- Two-panel axial: CT | PSMA PET, 18F tracer
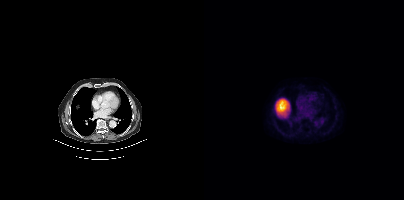
Findings: Negative for PSMA-avid disease on this slice.